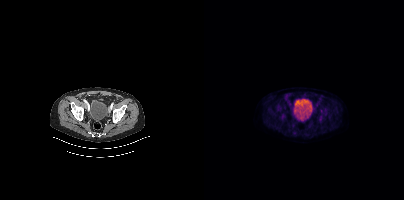
Two-panel axial: CT | PSMA PET, [18F]PSMA-1007 tracer. Slice position z = -41 mm. No PSMA-avid tumor lesions on this slice.